Left: CT. Right: PSMA PET, same axial level, [68Ga]Ga-PSMA-11 tracer. Head region blanked for anonymization (face removed).
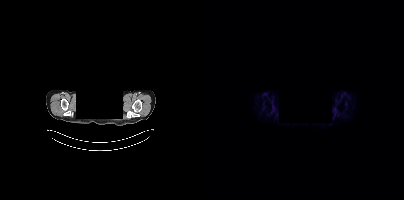
No PSMA-avid tumor lesions on this slice.